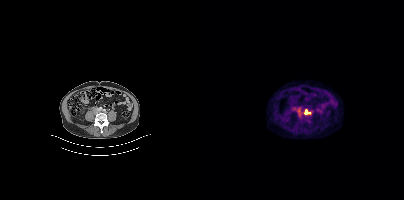
Coordinates are pixels of the whole 404×200 image, on the PET (right) panel. PSMA-avid tumor lesion bounding boxes (x0,y0,x1,y1): [296,108,301,114] [304,109,310,114].